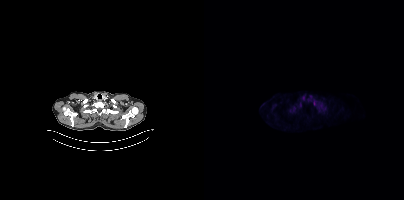
Technique: Paired axial CT (left) and PSMA PET (right), [18F]PSMA-1007 tracer. acquired on Siemens Biograph mCT Flow 20. slice position z = -939 mm. PET matrix 200×200, 4.1 mm in-plane voxel size.
Findings: Negative for PSMA-avid disease on this slice.